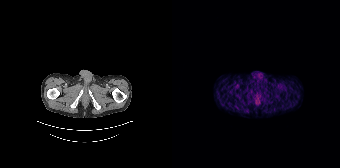
No PSMA-avid tumor lesions on this slice.